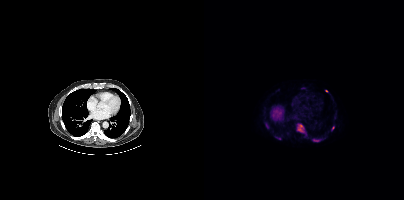
Coordinates are pixels of the whole 404×200 image, on the PET (right) panel. PSMA-avid tumor lesion bounding boxes (x0,y0,x1,y1): [297,123,306,135] [313,139,319,141] [275,136,281,139]. Small PSMA-avid foci (2 to 4 PET voxels across) near (center x, center y): (333, 127) (326, 90). Paired axial CT (left) and PSMA PET (right), 18F tracer. Acquired on Siemens Biograph mCT Flow 20. PET matrix 200×200, 4.1 mm in-plane voxel size.